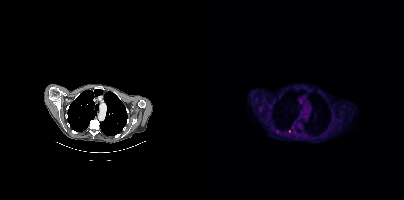
Findings: Coordinates are pixels of the whole 404×200 image, on the PET (right) panel. (showing 1 of 3 foci) Small PSMA-avid focus (2 to 4 PET voxels across) near (center x, center y): (289, 131).
- Paired axial CT (left) and PSMA PET (right), 18F-PSMA tracer
- slice position z = -956 mm
- PET matrix 200×200, 4.1 mm in-plane voxel size